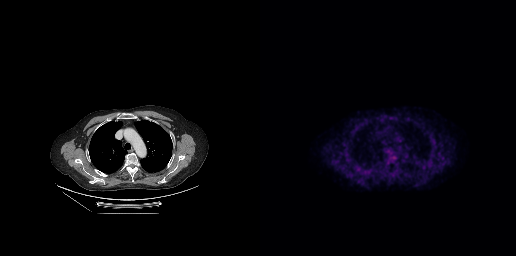
Coordinates are pixels of the whole 516×256 image, on the PET (right) panel. Small PSMA-avid foci (2 to 4 PET voxels across) near (center x, center y): (346, 149) | (344, 144). Two-panel axial: CT | PSMA PET, 18F-PSMA tracer. Slice position z = -182 mm.